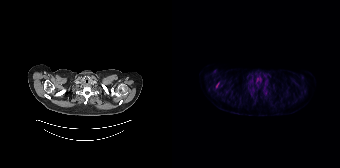
Coordinates are pixels of the whole 340×168 image, on the PET (right) panel. PSMA-avid tumor lesion bounding box (x1, y1, x2, y2): x1=216 y1=82 x2=219 y2=88.
modality: PSMA PET/CT | tracer: [18F]PSMA-1007 | view: axial | PET matrix: 168×168